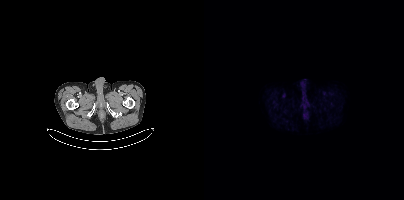
{"modality":"PSMA PET/CT","view":"axial","tracer":"18F","image_size":[404,200],"boxes_on":"pet_panel","coord_format":"x0,y0,x1,y1","lesion_bboxes":[[304,112,307,116]]}